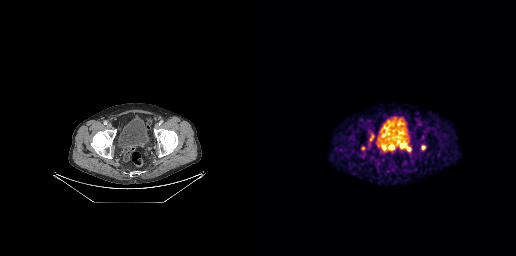
Left: CT. Right: PSMA PET, same axial level, [68Ga]Ga-PSMA-11 tracer. Acquired on GE Discovery 690. Slice position z = -867 mm. PET matrix 256×256, 2.7 mm in-plane voxel size. Coordinates are pixels of the whole 516×256 image, on the PET (right) panel. (showing 5 of 6 foci) PSMA-avid tumor lesion bounding boxes (x0,y0,x1,y1): [400,143,410,151]; [369,134,374,141]; [389,145,393,149]. Small PSMA-avid foci (2 to 4 PET voxels across) near (center x, center y): (383, 147); (423, 147).